Two-panel axial: CT | PSMA PET, [18F]PSMA-1007 tracer. Slice 207 of 263.
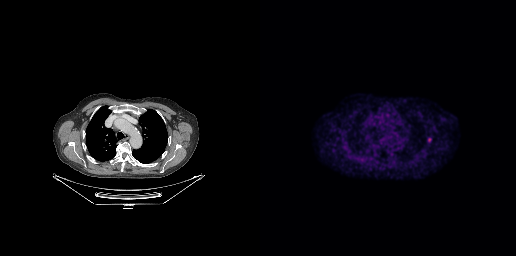
Coordinates are pixels of the whole 516×256 image, on the PET (right) panel. PSMA-avid tumor lesion bounding box (x0, y0)-(x1, y1): (428, 137)-(431, 142).